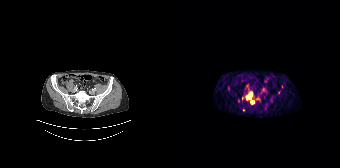
{"modality":"PSMA PET/CT","view":"axial","tracer":"[68Ga]Ga-PSMA-11","image_size":[340,168],"boxes_on":"pet_panel","coord_format":"x0,y0,x1,y1","partial":true,"lesion_bboxes":[[246,93,252,99]],"small_foci_centers":[[252,102],[243,109]]}